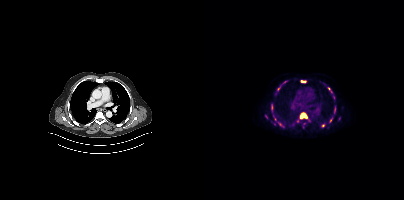
- Paired axial CT (left) and PSMA PET (right), 18F tracer
- PET matrix 200×200, 4.1 mm in-plane voxel size
Findings: Coordinates are pixels of the whole 404×200 image, on the PET (right) panel. (showing 9 of 14 foci) PSMA-avid tumor lesion bounding boxes (x1, y1, x2, y2): x1=300 y1=113 x2=307 y2=118 / x1=334 y1=106 x2=335 y2=112 / x1=301 y1=81 x2=305 y2=82. Small PSMA-avid foci (2 to 4 PET voxels across) near (center x, center y): (329, 88) / (266, 116) / (271, 105) / (275, 119) / (323, 125) / (330, 120).